Paired axial CT (left) and PSMA PET (right), [18F]PSMA-1007 tracer. Slice position z = -639 mm.
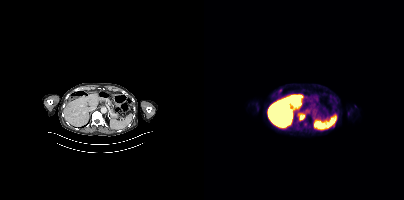
Coordinates are pixels of the whole 404×200 image, on the PET (right) panel. Small PSMA-avid focus (2 to 4 PET voxels across) near (center x, center y): (301, 117).